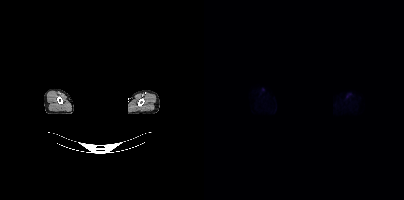
No PSMA-avid tumor lesions on this slice. Two-panel axial: CT | PSMA PET, 18F tracer. Face de-identified by blanking a block of the head.